Paired axial CT (left) and PSMA PET (right), [18F]PSMA-1007 tracer. PET matrix 256×256, 2.7 mm in-plane voxel size.
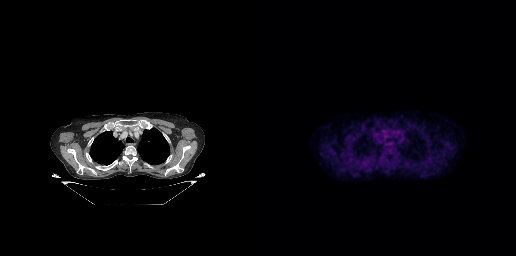
This slice has no annotated PSMA-avid lesion.